Two-panel axial: CT | PSMA PET, 18F tracer. PET matrix 200×200, 4.1 mm in-plane voxel size.
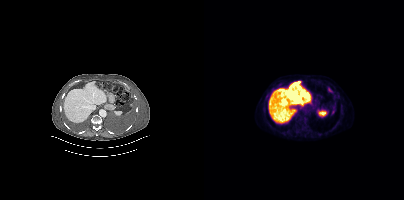
Coordinates are pixels of the whole 404×200 image, on the PET (right) panel. PSMA-avid tumor lesion bounding boxes:
| # | x0 | y0 | x1 | y1 |
|---|---|---|---|---|
| 1 | 331 | 109 | 335 | 114 |
| 2 | 328 | 87 | 331 | 91 |